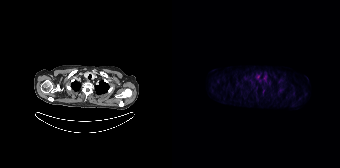
Technique: Two-panel axial: CT | PSMA PET, [18F]PSMA-1007 tracer. acquired on Siemens Biograph 64-4R TruePoint.
Findings: Negative for PSMA-avid disease on this slice.